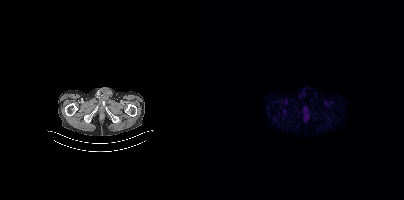
{"modality":"PSMA PET/CT","view":"axial","tracer":"18F-PSMA","image_size":[404,200],"boxes_on":"pet_panel","coord_format":"x0,y0,x1,y1","psma_avid_lesions":false}